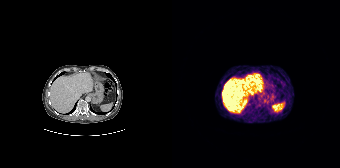
{"modality":"PSMA PET/CT","view":"axial","tracer":"[68Ga]Ga-PSMA-11","image_size":[340,168],"boxes_on":"pet_panel","coord_format":"x0,y0,x1,y1","psma_avid_lesions":false}